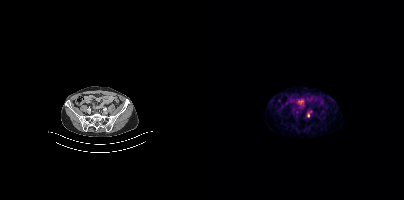
modality: PSMA PET/CT | tracer: 68Ga | view: axial | PET matrix: 200×200
Coordinates are pixels of the whole 404×200 image, on the PET (right) panel. Small PSMA-avid focus (2 to 4 PET voxels across) near (center x, center y): (308, 115).